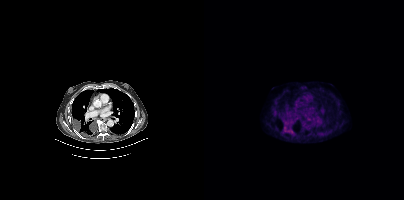
Technique: Paired axial CT (left) and PSMA PET (right), 18F tracer.
Findings: Coordinates are pixels of the whole 404×200 image, on the PET (right) panel. PSMA-avid tumor lesion bounding box (x0, y0)-(x1, y1): (285, 127)-(293, 134). Small PSMA-avid focus (2 to 4 PET voxels across) near (center x, center y): (275, 115).